modality: PSMA PET/CT | tracer: 18F-PSMA | view: axial
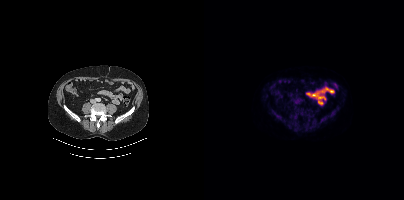
Coordinates are pixels of the whole 404×200 image, on the PET (right) panel. PSMA-avid tumor lesion bounding boxes (x0,y0,x1,y1): [295,107,303,115], [320,115,328,123], [331,110,335,114], [296,101,300,104]. Small PSMA-avid foci (2 to 4 PET voxels across) near (center x, center y): (272, 109), (295, 119).